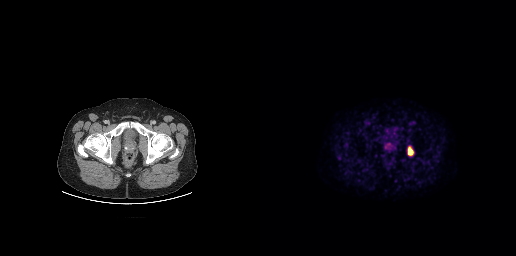
{"modality":"PSMA PET/CT","view":"axial","tracer":"18F","image_size":[516,256],"boxes_on":"pet_panel","coord_format":"x0,y0,x1,y1","lesion_bboxes":[[407,146,414,155]]}